Left: CT. Right: PSMA PET, same axial level, 18F tracer. Acquired on Siemens Biograph mCT Flow 20. Slice 254 of 403. PET matrix 200×200, 4.1 mm in-plane voxel size.
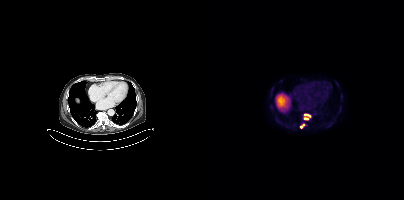
Coordinates are pixels of the whole 404×200 image, on the PET (right) panel. PSMA-avid tumor lesion bounding boxes:
| # | x0 | y0 | x1 | y1 |
|---|---|---|---|---|
| 1 | 304 | 114 | 310 | 119 |
| 2 | 300 | 123 | 306 | 127 |